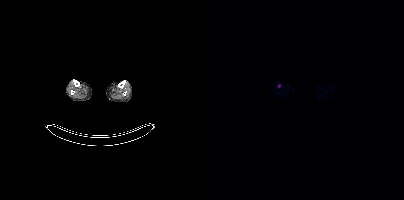
Findings: Coordinates are pixels of the whole 404×200 image, on the PET (right) panel. Small PSMA-avid focus (2 to 4 PET voxels across) near (center x, center y): (279, 85).
Technique: Paired axial CT (left) and PSMA PET (right), [18F]PSMA-1007 tracer.